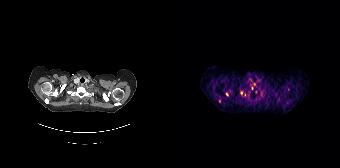
Coordinates are pixels of the whole 340×168 image, on the PET (right) panel. (showing 5 of 7 foci) PSMA-avid tumor lesion bounding box (x0, y0)-(x1, y1): (226, 92)-(228, 96). Small PSMA-avid foci (2 to 4 PET voxels across) near (center x, center y): (288, 89) / (241, 93) / (219, 101) / (254, 83).